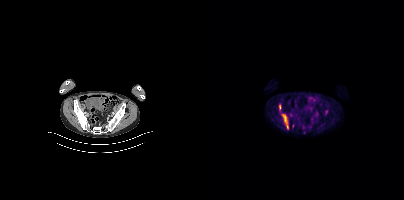
- Two-panel axial: CT | PSMA PET, 18F-PSMA tracer
- acquired on Siemens Biograph mCT Flow 20
- slice 94 of 421
- PET matrix 200×200, 4.1 mm in-plane voxel size
Findings: Coordinates are pixels of the whole 404×200 image, on the PET (right) panel. (showing 2 of 3 foci) PSMA-avid tumor lesion bounding boxes (x1, y1, x2, y2): x1=285 y1=123 x2=288 y2=129; x1=279 y1=104 x2=281 y2=109.